modality: PSMA PET/CT | tracer: [18F]PSMA-1007 | view: axial | PET matrix: 256×256
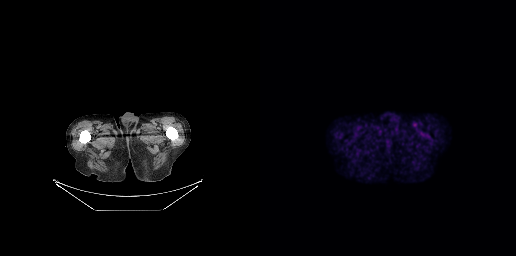
Negative for PSMA-avid disease on this slice.